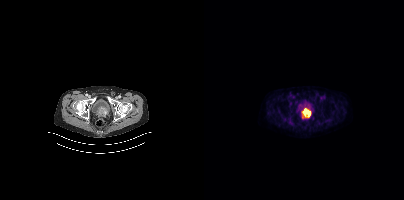
Technique: Left: CT. Right: PSMA PET, same axial level, 18F-PSMA tracer. acquired on Siemens Biograph mCT Flow 20. slice 65 of 423. PET matrix 200×200, 4.1 mm in-plane voxel size.
Findings: Coordinates are pixels of the whole 404×200 image, on the PET (right) panel. PSMA-avid tumor lesion bounding box (x0, y0)-(x1, y1): (302, 108)-(309, 118).